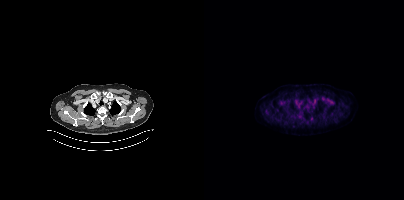
{"modality":"PSMA PET/CT","view":"axial","tracer":"[18F]PSMA-1007","image_size":[404,200],"boxes_on":"pet_panel","coord_format":"x0,y0,x1,y1","lesion_bboxes":[],"small_foci_centers":[[300,116]]}